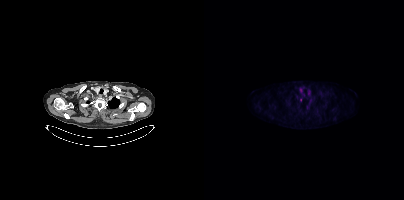
Findings: Coordinates are pixels of the whole 404×200 image, on the PET (right) panel. Small PSMA-avid focus (2 to 4 PET voxels across) near (center x, center y): (300, 99).
Technique: Two-panel axial: CT | PSMA PET, 18F tracer. slice 347 of 421.